- Two-panel axial: CT | PSMA PET, [18F]PSMA-1007 tracer
- acquired on Siemens Biograph mCT Flow 20
- slice 287 of 401
- PET matrix 200×200, 4.1 mm in-plane voxel size
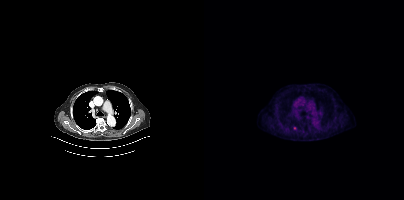
Findings: Coordinates are pixels of the whole 404×200 image, on the PET (right) panel. Small PSMA-avid focus (2 to 4 PET voxels across) near (center x, center y): (294, 128).